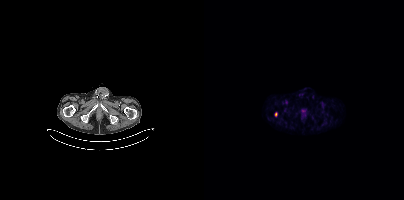
Coordinates are pixels of the whole 404×200 image, on the PET (right) panel. Small PSMA-avid focus (2 to 4 PET voxels across) near (center x, center y): (276, 113).
modality: PSMA PET/CT | tracer: 18F-PSMA | view: axial | PET matrix: 200×200